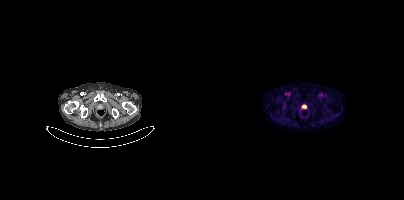
Paired axial CT (left) and PSMA PET (right), 18F tracer. Acquired on Siemens Biograph mCT Flow 20. PET matrix 200×200, 4.1 mm in-plane voxel size. Coordinates are pixels of the whole 404×200 image, on the PET (right) panel. PSMA-avid tumor lesion bounding box (x0,y0,x1,y1): [302,105,306,108].